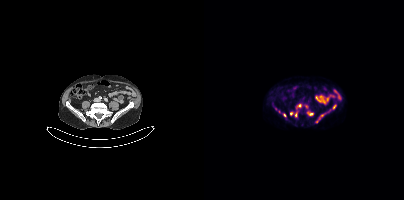
Coordinates are pixels of the whole 404×200 image, on the PET (right) panel. PSMA-avid tumor lesion bounding boxes (x0, y0)-(x1, y1): (316, 113)-(326, 122) / (332, 104)-(336, 109) / (307, 112)-(313, 115) / (297, 104)-(301, 107). Small PSMA-avid foci (2 to 4 PET voxels across) near (center x, center y): (291, 113) / (295, 114) / (284, 115) / (306, 106) / (329, 110) / (275, 108) / (279, 111).